Paired axial CT (left) and PSMA PET (right), [18F]PSMA-1007 tracer. Slice position z = 298 mm. PET matrix 200×200, 4.1 mm in-plane voxel size. A rectangle over the head was blacked out to remove identifiable facial features.
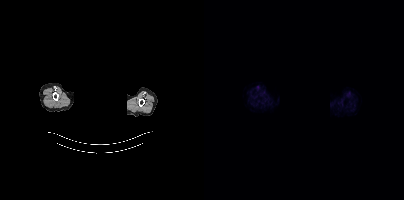
Negative for PSMA-avid disease on this slice.